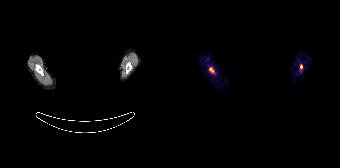
- face de-identified by blanking a block of the head
- Left: CT. Right: PSMA PET, same axial level, [68Ga]Ga-PSMA-11 tracer
- acquired on Siemens Biograph 64-4R TruePoint
- slice position z = -634 mm
- PET matrix 168×168, 4.1 mm in-plane voxel size
Findings: Coordinates are pixels of the whole 340×168 image, on the PET (right) panel. PSMA-avid tumor lesion bounding boxes (x1, y1, x2, y2): x1=209 y1=67 x2=214 y2=73 | x1=300 y1=64 x2=302 y2=68.